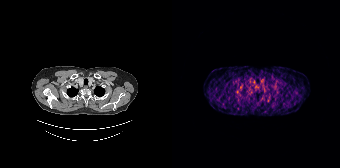
modality: PSMA PET/CT | tracer: 68Ga-PSMA | view: axial | PET matrix: 168×168
Negative for PSMA-avid disease on this slice.